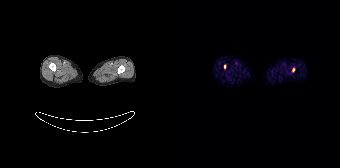
Findings: Coordinates are pixels of the whole 340×168 image, on the PET (right) panel. Small PSMA-avid foci (2 to 4 PET voxels across) near (center x, center y): (293, 69) | (224, 66).
- Left: CT. Right: PSMA PET, same axial level, [68Ga]Ga-PSMA-11 tracer
- slice 8 of 165
- PET matrix 168×168, 4.1 mm in-plane voxel size